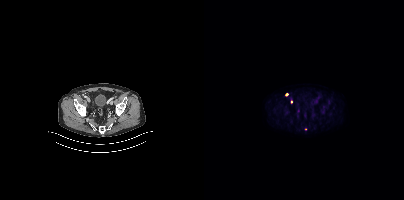
{"image_size":[404,200],"boxes_on":"pet_panel","coord_format":"x0,y0,x1,y1","partial":true,"lesion_bboxes":[],"modality":"PSMA PET/CT","view":"axial","tracer":"[18F]PSMA-1007"}